Two-panel axial: CT | PSMA PET, 18F tracer. Acquired on Siemens Biograph mCT Flow 20.
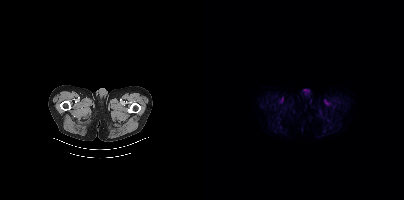
No tumor lesions annotated on this slice.